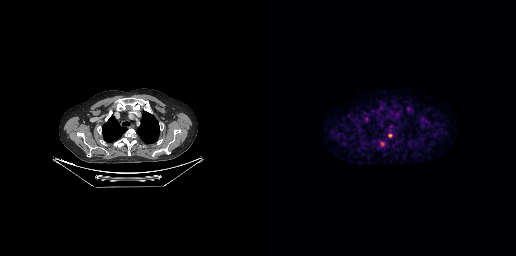
Two-panel axial: CT | PSMA PET, 18F tracer. Acquired on GE Discovery 690. Coordinates are pixels of the whole 516×256 image, on the PET (right) panel. PSMA-avid tumor lesion bounding box (x0,y0,x1,y1): [388,134,392,137]. Small PSMA-avid foci (2 to 4 PET voxels across) near (center x, center y): (382, 143) (408, 108) (366, 119).